- Left: CT. Right: PSMA PET, same axial level, 18F-PSMA tracer
- acquired on Siemens Biograph mCT Flow 20
- PET matrix 200×200, 4.1 mm in-plane voxel size
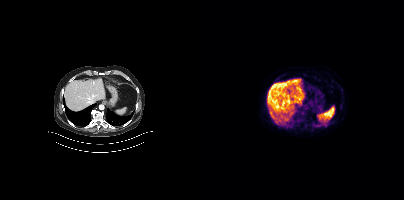
Findings: Negative for PSMA-avid disease on this slice.